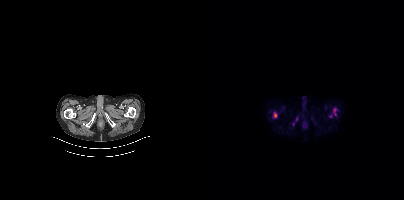
Coordinates are pixels of the whole 404×200 image, on the PET (right) panel. (showing 3 of 4 foci) PSMA-avid tumor lesion bounding boxes (x0,y0,x1,y1): [293,116,298,124], [273,112,276,117], [334,108,336,115].